Left: CT. Right: PSMA PET, same axial level, 18F tracer. Slice 1 of 344.
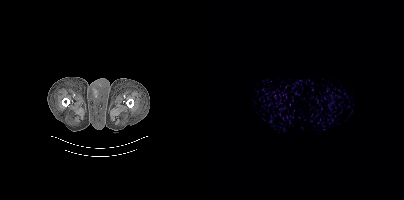
No PSMA-avid tumor lesions on this slice.